Technique: Two-panel axial: CT | PSMA PET, 18F tracer. acquired on Siemens Biograph mCT Flow 20. slice position z = -801 mm. PET matrix 200×200, 4.1 mm in-plane voxel size.
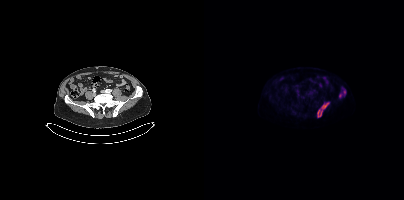
Findings: Coordinates are pixels of the whole 404×200 image, on the PET (right) panel. PSMA-avid tumor lesion bounding boxes (x0, y0)-(x1, y1): (317, 102)-(329, 117) | (339, 91)-(345, 96).